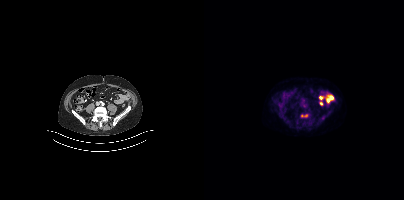
Technique: Paired axial CT (left) and PSMA PET (right), [18F]PSMA-1007 tracer.
Findings: Coordinates are pixels of the whole 404×200 image, on the PET (right) panel. (showing 1 of 2 foci) Small PSMA-avid focus (2 to 4 PET voxels across) near (center x, center y): (306, 115).